Left: CT. Right: PSMA PET, same axial level, [18F]PSMA-1007 tracer. Acquired on GE Discovery 690. PET matrix 256×256, 2.7 mm in-plane voxel size.
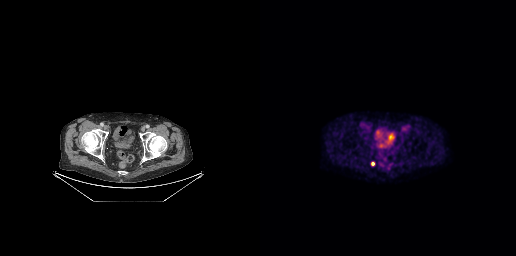
Coordinates are pixels of the whole 516×256 image, on the PET (right) panel. Small PSMA-avid focus (2 to 4 PET voxels across) near (center x, center y): (372, 163).